Technique: Two-panel axial: CT | PSMA PET, [68Ga]Ga-PSMA-11 tracer. acquired on Siemens Biograph mCT Flow 20. slice position z = -932 mm.
Note: An anonymization step blacked out a rectangle over the head in this scan.
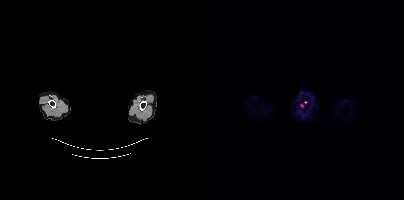
Findings: Coordinates are pixels of the whole 404×200 image, on the PET (right) panel. (showing 1 of 2 foci) Small PSMA-avid focus (2 to 4 PET voxels across) near (center x, center y): (301, 105).